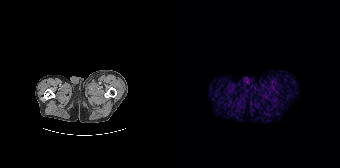
No PSMA-avid tumor lesions on this slice.